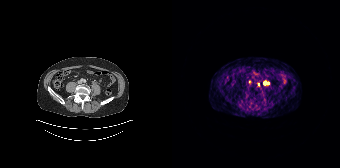
Coordinates are pixels of the whole 340×168 image, on the PET (right) panel. Small PSMA-avid foci (2 to 4 PET voxels across) near (center x, center y): (258, 84) / (264, 83).